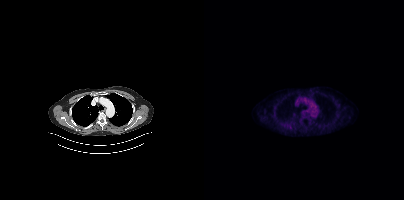
Coordinates are pixels of the whole 404×200 image, on the PET (right) panel. Small PSMA-avid focus (2 to 4 PET voxels across) near (center x, center y): (290, 126). Two-panel axial: CT | PSMA PET, 18F tracer. Slice 318 of 423.